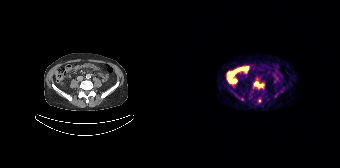
{"image_size":[340,168],"boxes_on":"pet_panel","coord_format":"x0,y0,x1,y1","lesion_bboxes":[[254,81,263,88]],"small_foci_centers":[[259,100]],"modality":"PSMA PET/CT","view":"axial","tracer":"68Ga-PSMA"}